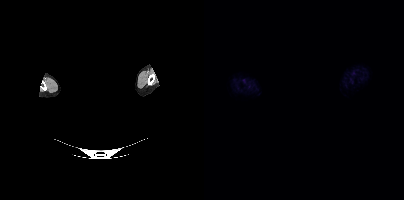
Technique: Left: CT. Right: PSMA PET, same axial level, 18F tracer. acquired on Siemens Biograph mCT Flow 20. slice 436 of 452. PET matrix 200×200, 4.1 mm in-plane voxel size.
Note: Any black rectangle over the head is a privacy mask, not anatomy.
Findings: No tumor lesions annotated on this slice.